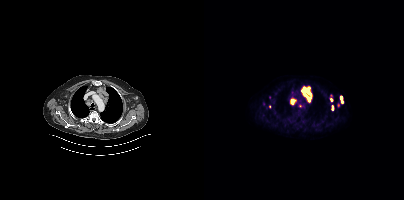
modality: PSMA PET/CT | tracer: 18F-PSMA | view: axial | PET matrix: 200×200
Coordinates are pixels of the whole 404×200 image, on the PET (right) panel. (showing 8 of 10 foci) PSMA-avid tumor lesion bounding boxes (x1, y1, x2, y2): x1=301 y1=86 x2=312 y2=102 | x1=290 y1=98 x2=296 y2=104 | x1=340 y1=96 x2=343 y2=103 | x1=330 y1=95 x2=332 y2=101 | x1=332 y1=105 x2=333 y2=110. Small PSMA-avid foci (2 to 4 PET voxels across) near (center x, center y): (270, 106) | (300, 105) | (269, 97).